- Left: CT. Right: PSMA PET, same axial level, [18F]PSMA-1007 tracer
- slice position z = 264 mm
- PET matrix 200×200, 4.1 mm in-plane voxel size
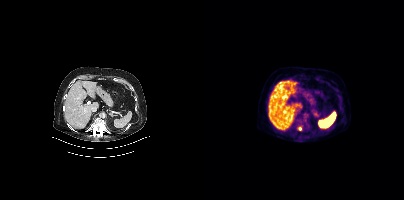
Findings: Coordinates are pixels of the whole 404×200 image, on the PET (right) panel. Small PSMA-avid focus (2 to 4 PET voxels across) near (center x, center y): (299, 128).